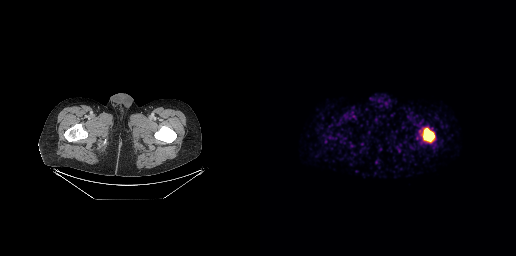
Coordinates are pixels of the whole 516×256 image, on the PET (right) panel. PSMA-avid tumor lesion bounding box (x1, y1, x2, y2): x1=422 y1=128 x2=434 y2=142.